Two-panel axial: CT | PSMA PET, [18F]PSMA-1007 tracer. Acquired on GE Discovery 690.
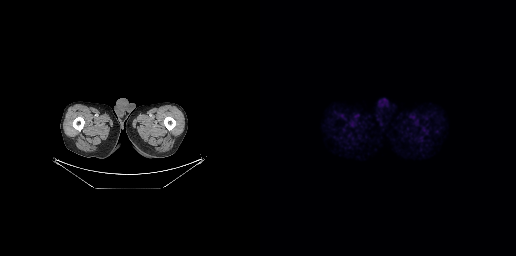
Negative for PSMA-avid disease on this slice.